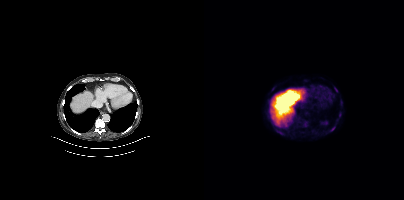
Coordinates are pixels of the whole 404×200 image, on the PET (right) panel. PSMA-avid tumor lesion bounding box (x1, y1, x2, y2): x1=331 y1=126 x2=335 y2=130. Small PSMA-avid focus (2 to 4 PET voxels across) near (center x, center y): (339, 114).